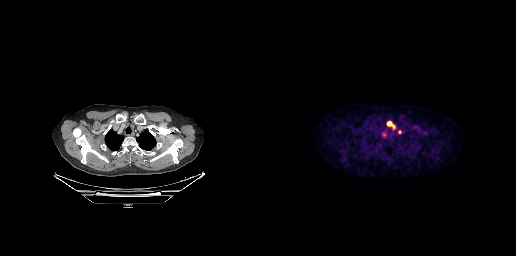
Coordinates are pixels of the whole 516×256 image, on the PET (right) panel. PSMA-avid tumor lesion bounding box (x0, y0)-(x1, y1): (387, 121)-(394, 128). Small PSMA-avid focus (2 to 4 PET voxels across) near (center x, center y): (399, 132).